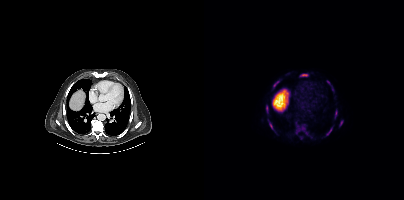
{"modality":"PSMA PET/CT","view":"axial","tracer":"18F-PSMA","image_size":[404,200],"boxes_on":"pet_panel","coord_format":"x0,y0,x1,y1","partial":true,"lesion_bboxes":[[273,80,279,87],[295,126,304,134],[300,74,308,76],[326,127,332,135],[328,82,334,91],[335,111,337,118],[339,120,343,126],[269,123,275,132],[266,105,268,111]],"small_foci_centers":[[306,133]]}